Left: CT. Right: PSMA PET, same axial level, 18F-PSMA tracer.
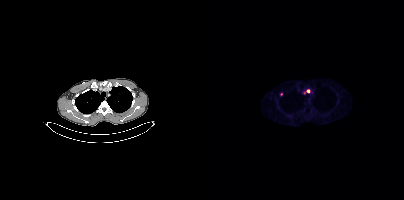
Coordinates are pixels of the whole 404×200 image, on the PET (right) panel. (showing 1 of 3 foci) Small PSMA-avid focus (2 to 4 PET voxels across) near (center x, center y): (308, 91).